Two-panel axial: CT | PSMA PET, 18F-PSMA tracer. Slice position z = -1489 mm. PET matrix 168×168, 4.1 mm in-plane voxel size.
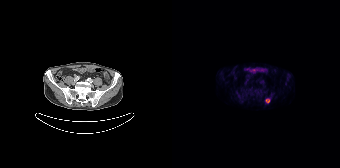
Coordinates are pixels of the whole 340×168 image, on the PET (right) panel. PSMA-avid tumor lesion bounding boxes:
| # | x0 | y0 | x1 | y1 |
|---|---|---|---|---|
| 1 | 265 | 98 | 269 | 102 |